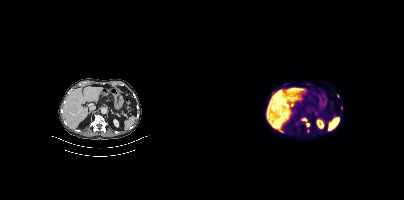
Findings: Coordinates are pixels of the whole 404×200 image, on the PET (right) panel. (showing 4 of 5 foci) PSMA-avid tumor lesion bounding box (x0, y0)-(x1, y1): (302, 118)-(306, 120). Small PSMA-avid foci (2 to 4 PET voxels across) near (center x, center y): (307, 124) / (341, 108) / (337, 95).
- Two-panel axial: CT | PSMA PET, 18F tracer
- acquired on Siemens Biograph mCT Flow 20
- PET matrix 200×200, 4.1 mm in-plane voxel size